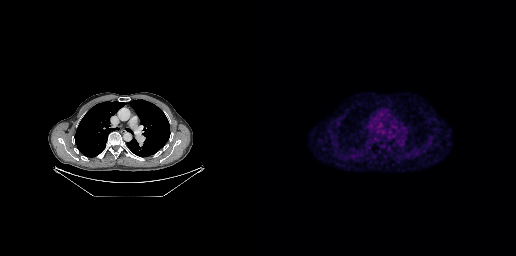
modality: PSMA PET/CT | tracer: [18F]PSMA-1007 | view: axial
Coordinates are pixels of the whole 516×256 image, on the PET (right) panel. PSMA-avid tumor lesion bounding box (x1, y1, x2, y2): x1=366 y1=125 x2=370 y2=128.